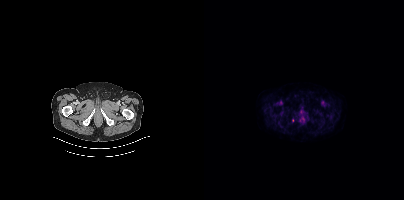
Findings: Coordinates are pixels of the whole 404×200 image, on the PET (right) panel. Small PSMA-avid focus (2 to 4 PET voxels across) near (center x, center y): (292, 120).
Technique: Left: CT. Right: PSMA PET, same axial level, 18F tracer. acquired on Siemens Biograph mCT Flow 20. slice 33 of 381. PET matrix 200×200, 4.1 mm in-plane voxel size.